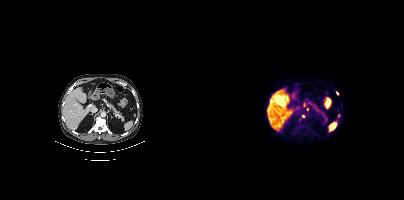
Coordinates are pixels of the whole 404×200 image, on the PET (right) panel. Small PSMA-avid foci (2 to 4 PET voxels across) near (center x, center y): (303, 116) | (337, 93) | (307, 109).